- Paired axial CT (left) and PSMA PET (right), 68Ga tracer
- slice 3 of 263
- PET matrix 256×256, 2.7 mm in-plane voxel size
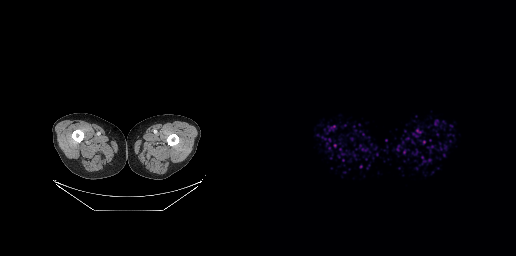
Findings: Negative for PSMA-avid disease on this slice.